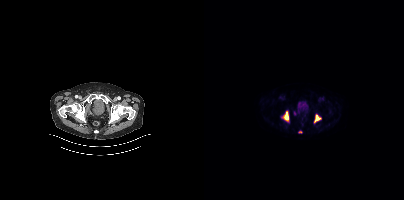
Coordinates are pixels of the whole 404×200 image, on the PET (right) panel. PSMA-avid tumor lesion bounding boxes (x1, y1, x2, y2): x1=283 y1=111 x2=288 y2=120 | x1=314 y1=115 x2=320 y2=122. Small PSMA-avid focus (2 to 4 PET voxels across) near (center x, center y): (300, 131). Left: CT. Right: PSMA PET, same axial level, 18F-PSMA tracer. Slice position z = -934 mm.